Technique: Two-panel axial: CT | PSMA PET, 18F-PSMA tracer. acquired on Siemens Biograph mCT Flow 20.
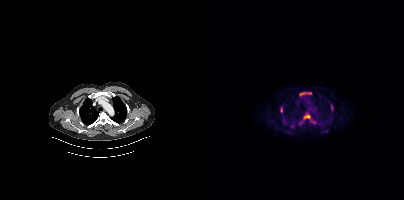
Findings: Coordinates are pixels of the whole 404×200 image, on the PET (right) panel. PSMA-avid tumor lesion bounding boxes (x1, y1, x2, y2): x1=304 y1=115 x2=316 y2=124 / x1=300 y1=92 x2=311 y2=95 / x1=280 y1=107 x2=282 y2=112 / x1=331 y1=104 x2=333 y2=110 / x1=299 y1=121 x2=303 y2=124. Small PSMA-avid foci (2 to 4 PET voxels across) near (center x, center y): (324, 131) / (331, 118).